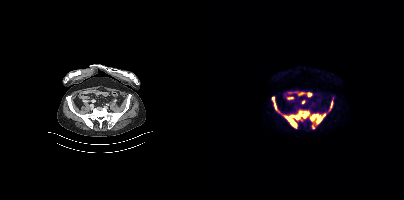
Findings: Coordinates are pixels of the whole 404×200 image, on the PET (right) panel. PSMA-avid tumor lesion bounding boxes (x0, y0)-(x1, y1): (285, 110)-(309, 127) / (310, 113)-(325, 123) / (272, 97)-(274, 102) / (331, 101)-(332, 107) / (274, 104)-(276, 109). Small PSMA-avid foci (2 to 4 PET voxels across) near (center x, center y): (313, 127) / (279, 112).
Technique: Paired axial CT (left) and PSMA PET (right), 18F-PSMA tracer. PET matrix 200×200, 4.1 mm in-plane voxel size.